The face region was removed for patient privacy by blanking a rectangle over the head. Two-panel axial: CT | PSMA PET, 18F-PSMA tracer. Acquired on Siemens Biograph mCT Flow 20. Slice position z = -786 mm. PET matrix 200×200, 4.1 mm in-plane voxel size.
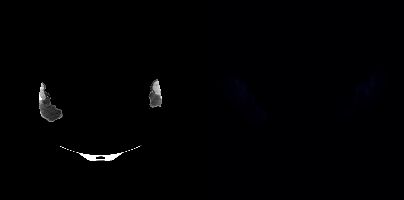
No tumor lesions annotated on this slice.